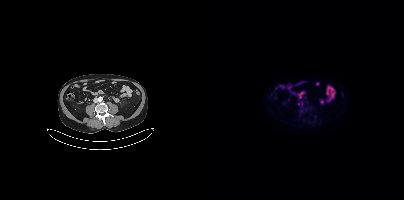
modality: PSMA PET/CT | tracer: [18F]PSMA-1007 | view: axial | PET matrix: 200×200
Coordinates are pixels of the whole 404×200 image, on the PET (right) panel. (showing 1 of 2 foci) PSMA-avid tumor lesion bounding box (x1, y1, x2, y2): x1=298 y1=102 x2=302 y2=104.